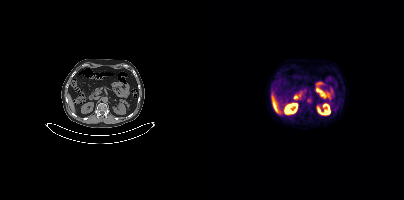
{"modality":"PSMA PET/CT","view":"axial","tracer":"18F-PSMA","image_size":[404,200],"boxes_on":"pet_panel","coord_format":"x0,y0,x1,y1","psma_avid_lesions":false}